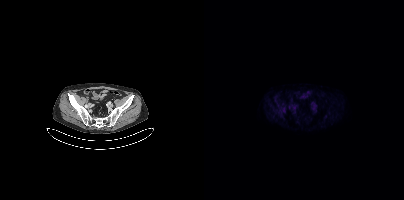
Paired axial CT (left) and PSMA PET (right), [18F]PSMA-1007 tracer. No PSMA-avid tumor lesions on this slice.